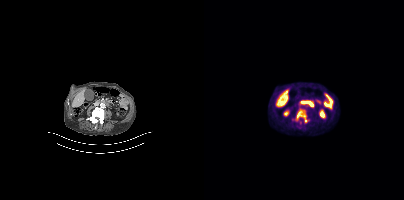
Coordinates are pixels of the whole 404×200 image, on the PET (right) panel. PSMA-avid tumor lesion bounding box (x1, y1, x2, y2): x1=293 y1=117 x2=309 y2=124.